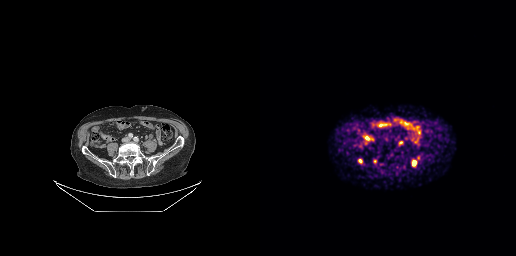
{"image_size":[516,256],"boxes_on":"pet_panel","coord_format":"x0,y0,x1,y1","lesion_bboxes":[[412,160,416,165],[373,159,376,163],[358,159,362,162]],"small_foci_centers":[[400,142],[418,158]],"modality":"PSMA PET/CT","view":"axial","tracer":"[68Ga]Ga-PSMA-11"}